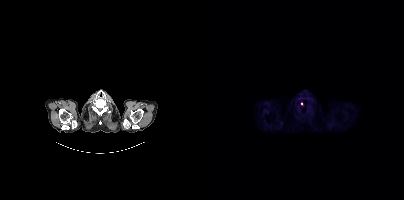
Paired axial CT (left) and PSMA PET (right), [18F]PSMA-1007 tracer. Slice 366 of 435. PET matrix 200×200, 4.1 mm in-plane voxel size. Coordinates are pixels of the whole 404×200 image, on the PET (right) panel. Small PSMA-avid focus (2 to 4 PET voxels across) near (center x, center y): (301, 103).